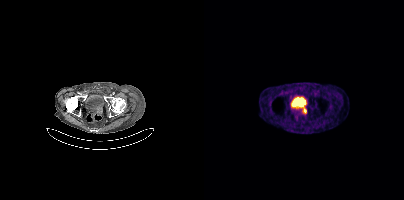
{"image_size":[404,200],"boxes_on":"pet_panel","coord_format":"x0,y0,x1,y1","lesion_bboxes":[[300,105,306,114]],"modality":"PSMA PET/CT","view":"axial","tracer":"68Ga-PSMA"}